Left: CT. Right: PSMA PET, same axial level, [18F]PSMA-1007 tracer. Acquired on Siemens Biograph mCT Flow 20. Slice 292 of 429.
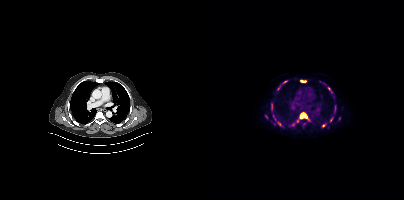
Coordinates are pixels of the whole 404×200 image, on the PET (right) panel. PSMA-avid tumor lesion bounding boxes (partial; 3 more foci not listed):
| # | x0 | y0 | x1 | y1 |
|---|---|---|---|---|
| 1 | 300 | 113 | 307 | 118 |
| 2 | 301 | 80 | 305 | 82 |
| 3 | 334 | 105 | 336 | 112 |
Small PSMA-avid foci (2 to 4 PET voxels across) near (center x, center y): (271, 104); (266, 116); (329, 88); (278, 122); (323, 125); (285, 81); (331, 92); (330, 120).